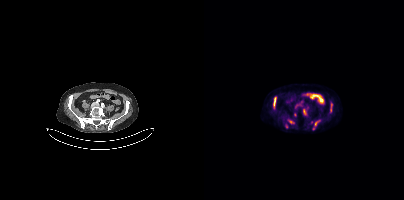
- Left: CT. Right: PSMA PET, same axial level, 18F tracer
Findings: Coordinates are pixels of the whole 404×200 image, on the PET (right) panel. (showing 4 of 7 foci) PSMA-avid tumor lesion bounding boxes (x1, y1, x2, y2): x1=273 y1=97 x2=276 y2=108 / x1=315 y1=121 x2=318 y2=125. Small PSMA-avid foci (2 to 4 PET voxels across) near (center x, center y): (290, 122) / (331, 105).